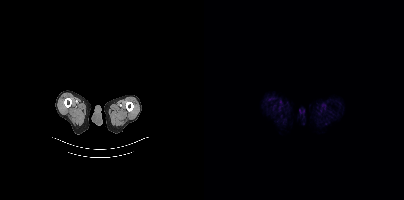
Technique: Paired axial CT (left) and PSMA PET (right), [18F]PSMA-1007 tracer. acquired on Siemens Biograph mCT Flow 20. PET matrix 200×200, 4.1 mm in-plane voxel size.
Findings: This slice has no annotated PSMA-avid lesion.